- Left: CT. Right: PSMA PET, same axial level, 18F tracer
- PET matrix 200×200, 4.1 mm in-plane voxel size
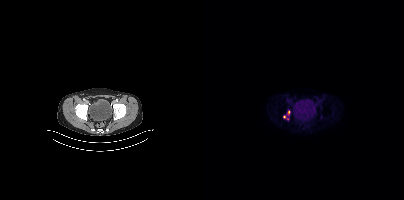
Findings: Coordinates are pixels of the whole 404×200 image, on the PET (right) panel. (showing 2 of 3 foci) Small PSMA-avid foci (2 to 4 PET voxels across) near (center x, center y): (288, 112); (284, 116).